Technique: Left: CT. Right: PSMA PET, same axial level, [18F]PSMA-1007 tracer. PET matrix 200×200, 4.1 mm in-plane voxel size.
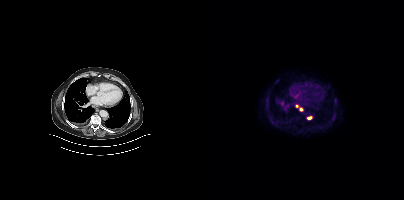
Findings: Coordinates are pixels of the whole 404×200 image, on the PET (right) panel. PSMA-avid tumor lesion bounding box (x0, y0)-(x1, y1): (307, 117)-(311, 119). Small PSMA-avid foci (2 to 4 PET voxels across) near (center x, center y): (301, 109); (297, 106).